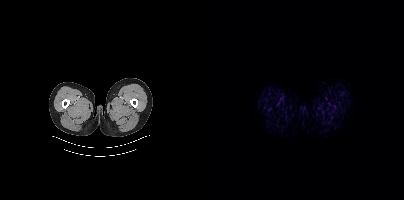
No PSMA-avid tumor lesions on this slice.